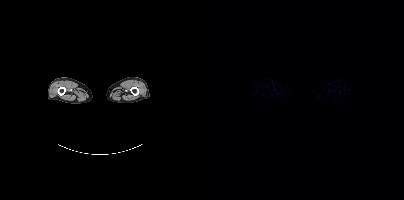
This slice has no annotated PSMA-avid lesion.